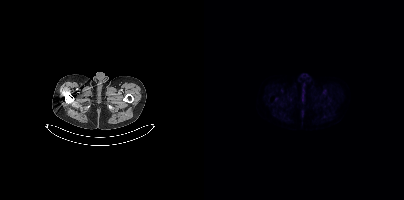
{"modality":"PSMA PET/CT","view":"axial","tracer":"[18F]PSMA-1007","image_size":[404,200],"boxes_on":"pet_panel","coord_format":"x0,y0,x1,y1","psma_avid_lesions":false}